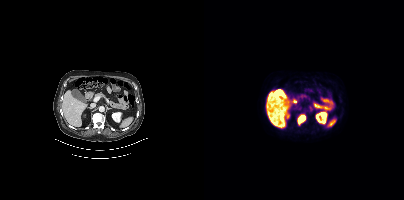
Paired axial CT (left) and PSMA PET (right), [18F]PSMA-1007 tracer. Slice position z = -1140 mm. Coordinates are pixels of the whole 404×200 image, on the PET (right) panel. PSMA-avid tumor lesion bounding box (x0,y0,x1,y1): [297,114,305,124].